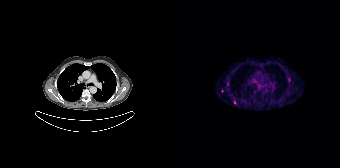
modality: PSMA PET/CT | tracer: 68Ga | view: axial | PET matrix: 168×168
Coordinates are pixels of the whole 340×168 image, on the PET (right) panel. Small PSMA-avid focus (2 to 4 PET voxels across) near (center x, center y): (222, 91).